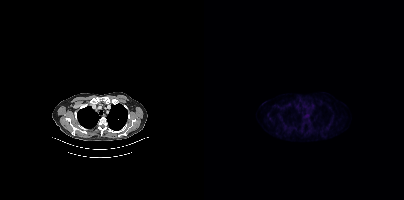
Technique: Two-panel axial: CT | PSMA PET, 18F tracer. slice position z = -1006 mm. PET matrix 200×200, 4.1 mm in-plane voxel size.
Findings: This slice has no annotated PSMA-avid lesion.